Technique: Left: CT. Right: PSMA PET, same axial level, 18F tracer. acquired on Siemens Biograph mCT Flow 20. PET matrix 200×200, 4.1 mm in-plane voxel size.
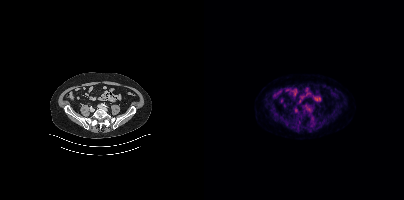
Findings: This slice has no annotated PSMA-avid lesion.